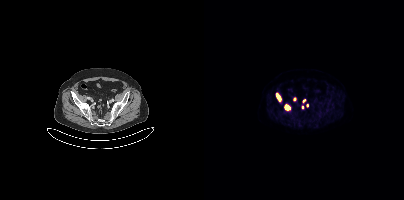
modality: PSMA PET/CT | tracer: 18F | view: axial
Coordinates are pixels of the whole 404×200 image, on the PET (right) panel. PSMA-avid tumor lesion bounding boxes (x0,y0,x1,y1): [285,105,289,109]; [276,93,280,100]. Small PSMA-avid foci (2 to 4 PET voxels across) near (center x, center y): (294, 99); (304, 101); (302, 107); (307, 105).